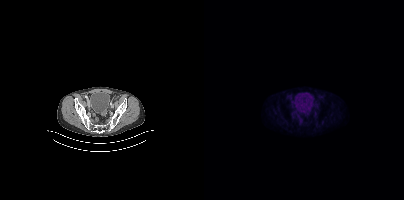
- Paired axial CT (left) and PSMA PET (right), 18F-PSMA tracer
- PET matrix 200×200, 4.1 mm in-plane voxel size
Findings: Negative for PSMA-avid disease on this slice.